Technique: Two-panel axial: CT | PSMA PET, 18F-PSMA tracer. PET matrix 200×200, 4.1 mm in-plane voxel size.
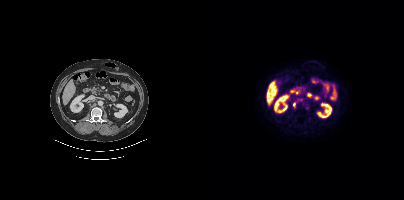
Findings: Coordinates are pixels of the whole 404×200 image, on the PET (right) panel. PSMA-avid tumor lesion bounding box (x0, y0)-(x1, y1): (293, 103)-(295, 107). Small PSMA-avid foci (2 to 4 PET voxels across) near (center x, center y): (307, 108) | (300, 99).